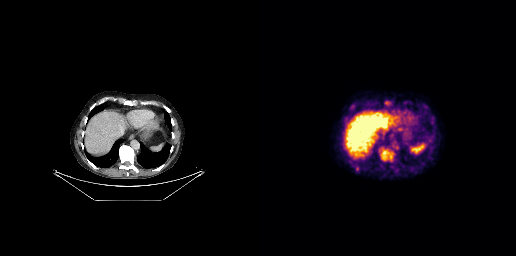
Findings: Coordinates are pixels of the whole 516×256 image, on the PET (right) panel. (showing 1 of 3 foci) PSMA-avid tumor lesion bounding box (x1, y1, x2, y2): x1=383 y1=151 x2=386 y2=158.
Technique: Paired axial CT (left) and PSMA PET (right), 18F-PSMA tracer. acquired on GE Discovery 690. PET matrix 256×256, 2.7 mm in-plane voxel size.